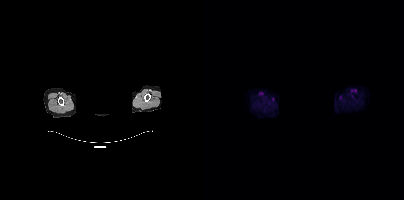
Technique: Left: CT. Right: PSMA PET, same axial level, 18F-PSMA tracer. PET matrix 200×200, 4.1 mm in-plane voxel size.
Note: Privacy masking over the head, with the pixels inside a rectangle set to black.
Findings: No tumor lesions annotated on this slice.